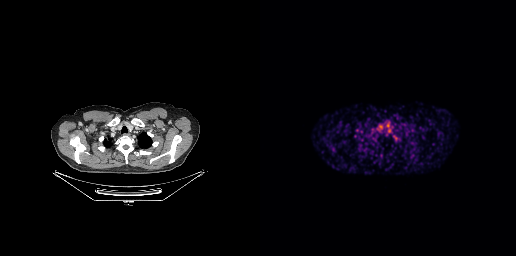
modality: PSMA PET/CT | tracer: 68Ga | view: axial | PET matrix: 256×256
Negative for PSMA-avid disease on this slice.